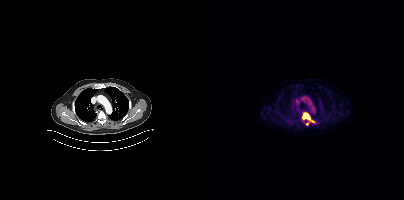
Two-panel axial: CT | PSMA PET, [18F]PSMA-1007 tracer. Acquired on Siemens Biograph mCT Flow 20. Slice position z = -1210 mm.
Coordinates are pixels of the whole 404×200 image, on the PET (right) panel. PSMA-avid tumor lesion bounding boxes (partial; 2 more foci not listed):
| # | x0 | y0 | x1 | y1 |
|---|---|---|---|---|
| 1 | 302 | 112 | 314 | 122 |
Small PSMA-avid focus (2 to 4 PET voxels across) near (center x, center y): (307, 123).